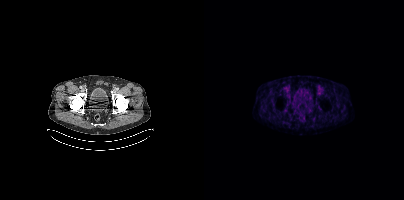
modality: PSMA PET/CT | tracer: [18F]PSMA-1007 | view: axial | PET matrix: 200×200
Negative for PSMA-avid disease on this slice.